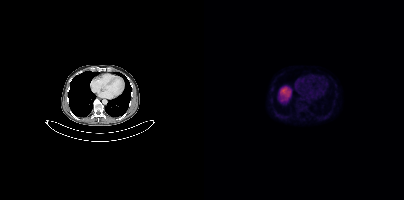
Negative for PSMA-avid disease on this slice.